Left: CT. Right: PSMA PET, same axial level, 68Ga-PSMA tracer. Acquired on Siemens Biograph 64-4R TruePoint. PET matrix 168×168, 4.1 mm in-plane voxel size.
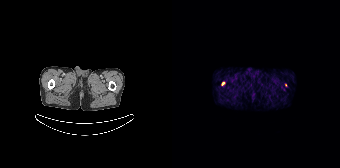
Coordinates are pixels of the whole 340×168 image, on the PET (right) panel. (showing 1 of 2 foci) Small PSMA-avid focus (2 to 4 PET voxels across) near (center x, center y): (223, 83).